- Two-panel axial: CT | PSMA PET, 18F tracer
- PET matrix 200×200, 4.1 mm in-plane voxel size
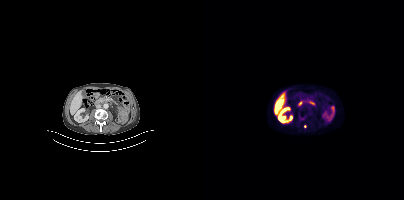
Findings: Coordinates are pixels of the whole 404×200 image, on the PET (right) panel. Small PSMA-avid focus (2 to 4 PET voxels across) near (center x, center y): (304, 126).